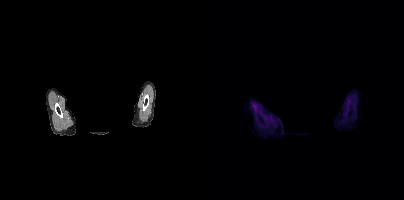
{"image_size":[404,200],"boxes_on":"pet_panel","coord_format":"x0,y0,x1,y1","psma_avid_lesions":false,"de-identification":"facial region redacted","modality":"PSMA PET/CT","view":"axial","tracer":"18F"}